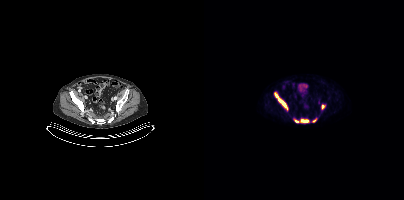
Coordinates are pixels of the whole 404×200 image, on the PET (right) panel. PSMA-avid tumor lesion bounding boxes:
| # | x0 | y0 | x1 | y1 |
|---|---|---|---|---|
| 1 | 274 | 92 | 287 | 109 |
| 2 | 301 | 119 | 308 | 122 |
Small PSMA-avid foci (2 to 4 PET voxels across) near (center x, center y): (296, 121); (322, 106); (314, 120).
Paired axial CT (left) and PSMA PET (right), 18F-PSMA tracer.